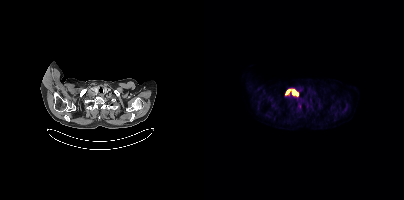
modality: PSMA PET/CT | tracer: [18F]PSMA-1007 | view: axial | PET matrix: 200×200
Coordinates are pixels of the whole 404×200 image, on the PET (right) panel. PSMA-avid tumor lesion bounding boxes (x1, y1, x2, y2): x1=292 y1=89 x2=298 y2=95 / x1=286 y1=89 x2=290 y2=94.